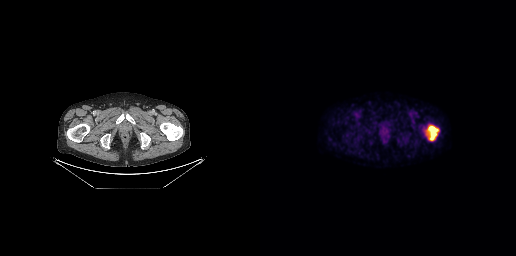
Coordinates are pixels of the whole 516×256 image, on the PET (right) panel. PSMA-avid tumor lesion bounding box (x1, y1, x2, y2): x1=426 y1=125 x2=439 y2=140.